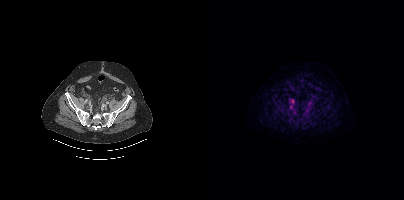
Technique: Two-panel axial: CT | PSMA PET, 18F tracer. acquired on Siemens Biograph mCT Flow 20.
Findings: Coordinates are pixels of the whole 404×200 image, on the PET (right) panel. PSMA-avid tumor lesion bounding box (x1, y1, x2, y2): x1=289 y1=99 x2=294 y2=108.